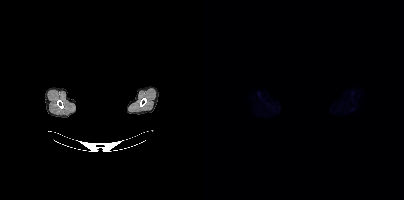
No PSMA-avid tumor lesions on this slice.
De-identified by setting a box covering the face to black before release.